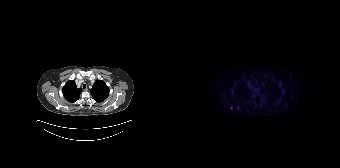
Coordinates are pixels of the whole 340×168 image, on the PET (right) panel. (showing 1 of 2 foci) Small PSMA-avid focus (2 to 4 PET voxels across) near (center x, center y): (231, 108).